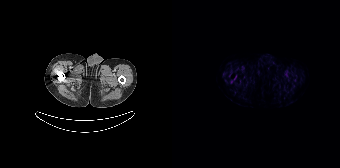
Two-panel axial: CT | PSMA PET, 18F-PSMA tracer. Slice position z = -1681 mm. No PSMA-avid tumor lesions on this slice.